modality: PSMA PET/CT | tracer: [18F]PSMA-1007 | view: axial | PET matrix: 200×200
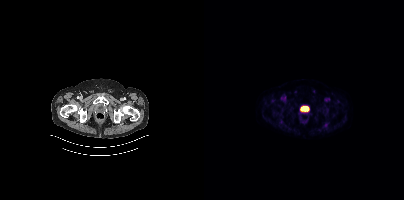
No PSMA-avid tumor lesions on this slice.